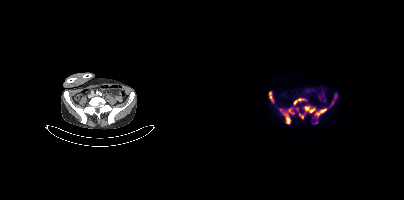
modality: PSMA PET/CT | tracer: 18F | view: axial
Coordinates are pixels of the whole 404×200 image, on the PET (right) panel. (showing 9 of 10 foci) PSMA-avid tumor lesion bounding boxes (x0,y0,x1,y1): [279,108,294,124], [304,106,315,112], [313,110,320,118], [269,92,274,103], [293,98,305,104], [330,93,337,106], [299,113,303,118], [313,121,317,123]. Small PSMA-avid focus (2 to 4 PET voxels across) near (center x, center y): (325, 109).